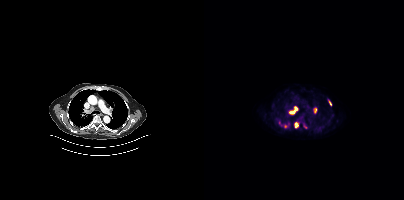
Coordinates are pixels of the whole 404×200 image, on the PET (right) panel. PSMA-avid tumor lesion bounding boxes (partial; 2 more foci not listed):
| # | x0 | y0 | x1 | y1 |
|---|---|---|---|---|
| 1 | 289 | 106 | 297 | 114 |
| 2 | 295 | 122 | 298 | 127 |
| 3 | 314 | 108 | 316 | 113 |
| 4 | 329 | 101 | 331 | 105 |
Small PSMA-avid focus (2 to 4 PET voxels across) near (center x, center y): (285, 126).
Two-panel axial: CT | PSMA PET, 18F tracer. Slice position z = -458 mm.